- Left: CT. Right: PSMA PET, same axial level, [18F]PSMA-1007 tracer
- acquired on Siemens Biograph mCT Flow 20
- PET matrix 200×200, 4.1 mm in-plane voxel size
- de-identified by setting a box covering the face to black before release
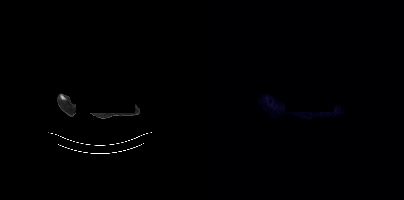
Findings: Negative for PSMA-avid disease on this slice.